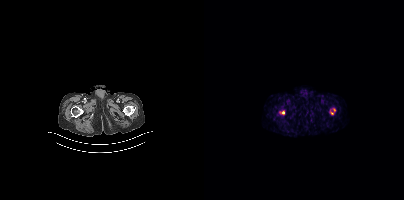
Coordinates are pixels of the whole 404×200 image, on the PET (right) panel. PSMA-avid tumor lesion bounding boxes (x0,y0,x1,y1): [330,108,335,114] [279,110,284,115].
modality: PSMA PET/CT | tracer: 18F | view: axial | PET matrix: 200×200